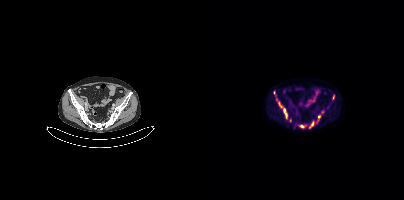
Two-panel axial: CT | PSMA PET, 18F tracer. Slice position z = -196 mm.
Coordinates are pixels of the whole 404×200 image, on the PET (right) panel. PSMA-avid tumor lesion bounding boxes (partial; 3 more foci not listed):
| # | x0 | y0 | x1 | y1 |
|---|---|---|---|---|
| 1 | 276 | 98 | 287 | 118 |
| 2 | 309 | 121 | 314 | 128 |
| 3 | 300 | 125 | 304 | 127 |
| 4 | 332 | 95 | 334 | 99 |
Small PSMA-avid foci (2 to 4 PET voxels across) near (center x, center y): (319, 116); (274, 92).